Left: CT. Right: PSMA PET, same axial level, 18F tracer. Acquired on Siemens Biograph mCT Flow 20. Slice 121 of 395.
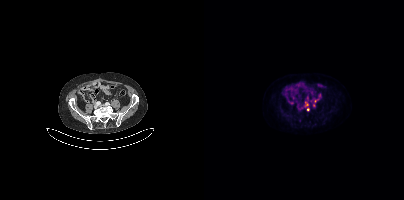
Coordinates are pixels of the whole 404×200 image, on the PET (right) panel. (showing 1 of 4 foci) Small PSMA-avid focus (2 to 4 PET voxels across) near (center x, center y): (308, 109).